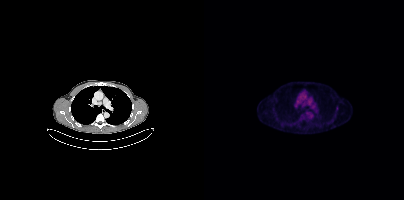
Coordinates are pixels of the whole 404×200 image, on the PET (right) panel. (showing 1 of 2 foci) PSMA-avid tumor lesion bounding box (x1, y1, x2, y2): x1=336 y1=106 x2=338 y2=110.